Two-panel axial: CT | PSMA PET, [18F]PSMA-1007 tracer. Slice 66 of 423. PET matrix 200×200, 4.1 mm in-plane voxel size.
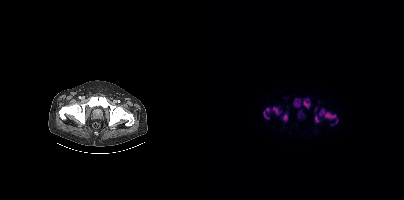
Coordinates are pixels of the whole 404×200 image, on the PET (right) panel. PSMA-avid tumor lesion bounding boxes (x0, y0)-(x1, y1): (319, 109)-(336, 119); (293, 98)-(300, 107); (303, 98)-(310, 107); (263, 108)-(270, 119); (272, 107)-(280, 114); (283, 114)-(287, 120); (315, 115)-(319, 122); (335, 119)-(337, 123). Small PSMA-avid foci (2 to 4 PET voxels across) near (center x, center y): (315, 109); (331, 124).